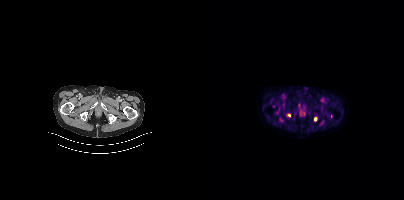
Technique: Two-panel axial: CT | PSMA PET, [18F]PSMA-1007 tracer. slice 43 of 407. PET matrix 200×200, 4.1 mm in-plane voxel size.
Findings: Coordinates are pixels of the whole 404×200 image, on the PET (right) panel. Small PSMA-avid foci (2 to 4 PET voxels across) near (center x, center y): (315, 119); (289, 115).